A rectangular block over the head has been blanked out for de-identification. Two-panel axial: CT | PSMA PET, [18F]PSMA-1007 tracer.
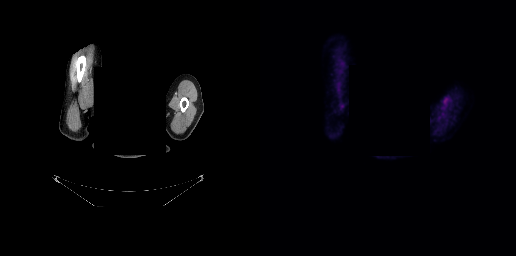
No PSMA-avid tumor lesions on this slice.